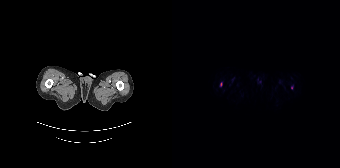
Coordinates are pixels of the whole 340×168 image, on the PET (right) panel. Small PSMA-avid focus (2 to 4 PET voxels across) near (center x, center y): (220, 84). Paired axial CT (left) and PSMA PET (right), 18F-PSMA tracer. Slice position z = -1460 mm. PET matrix 168×168, 4.1 mm in-plane voxel size.